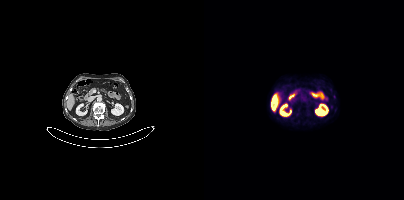
Two-panel axial: CT | PSMA PET, [18F]PSMA-1007 tracer. Slice 179 of 391. PET matrix 200×200, 4.1 mm in-plane voxel size. Only PSMA-avid lesion pieces thinner than 2 PET voxels on this slice (not listed).